modality: PSMA PET/CT | tracer: 18F | view: axial
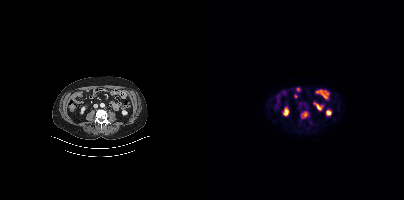
Coordinates are pixels of the whole 404×200 image, on the PET (right) panel. PSMA-avid tumor lesion bounding box (x0, y0)-(x1, y1): (301, 111)-(307, 118).